Paired axial CT (left) and PSMA PET (right), 18F-PSMA tracer. Acquired on Siemens Biograph mCT Flow 20. Slice position z = -1324 mm. PET matrix 200×200, 4.1 mm in-plane voxel size.
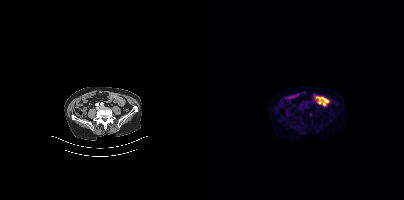
Coordinates are pixels of the whole 404×200 image, on the PET (right) panel. Small PSMA-avid focus (2 to 4 PET voxels across) near (center x, center y): (310, 114).